Technique: Two-panel axial: CT | PSMA PET, 18F-PSMA tracer. slice 331 of 407. PET matrix 200×200, 4.1 mm in-plane voxel size.
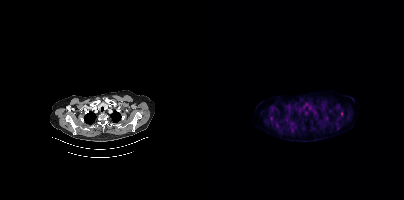
Findings: Coordinates are pixels of the whole 404×200 image, on the PET (right) panel. (showing 1 of 2 foci) Small PSMA-avid focus (2 to 4 PET voxels across) near (center x, center y): (342, 113).